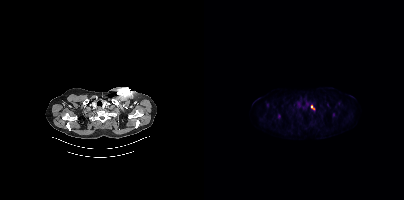
- Left: CT. Right: PSMA PET, same axial level, 18F-PSMA tracer
- acquired on Siemens Biograph mCT Flow 20
Findings: Coordinates are pixels of the whole 404×200 image, on the PET (right) panel. Small PSMA-avid focus (2 to 4 PET voxels across) near (center x, center y): (312, 107).